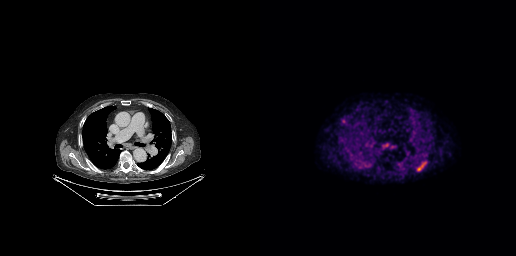
Coordinates are pixels of the whole 516×256 image, on the PET (right) panel. PSMA-avid tumor lesion bounding box (x0,y0,x1,y1): [416,161,426,171]. Small PSMA-avid focus (2 to 4 PET voxels across) near (center x, center y): (383, 146).